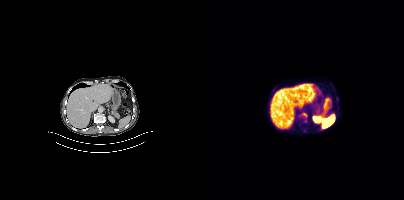
Left: CT. Right: PSMA PET, same axial level, 18F-PSMA tracer. Acquired on Siemens Biograph mCT Flow 20. Coordinates are pixels of the whole 404×200 image, on the PET (right) panel. PSMA-avid tumor lesion bounding box (x1, y1, x2, y2): x1=302 y1=117 x2=306 y2=120. Small PSMA-avid focus (2 to 4 PET voxels across) near (center x, center y): (305, 114).